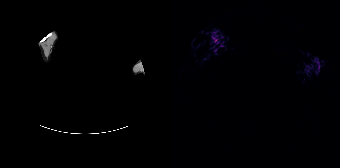
Findings: Negative for PSMA-avid disease on this slice.
- privacy masking over the head, with the pixels inside a rectangle set to black
- Two-panel axial: CT | PSMA PET, 68Ga tracer
- slice 193 of 195
- PET matrix 168×168, 4.1 mm in-plane voxel size